Paired axial CT (left) and PSMA PET (right), 18F-PSMA tracer. Acquired on Siemens Biograph mCT Flow 20. Facial anatomy redacted by setting a rectangular region of the head to black.
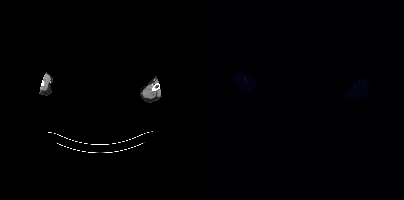
No tumor lesions annotated on this slice.